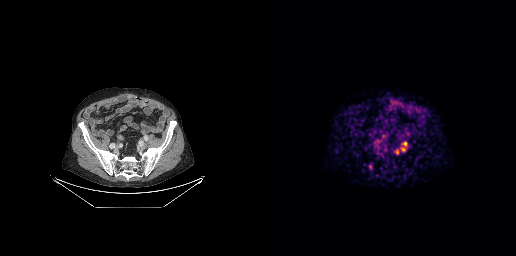
Paired axial CT (left) and PSMA PET (right), [68Ga]Ga-PSMA-11 tracer. PET matrix 256×256, 2.7 mm in-plane voxel size. Coordinates are pixels of the whole 516×256 image, on the PET (right) panel. (showing 3 of 4 foci) PSMA-avid tumor lesion bounding boxes (x0,y0,x1,y1): [402,141,407,146], [401,148,405,151]. Small PSMA-avid focus (2 to 4 PET voxels across) near (center x, center y): (397, 151).